Technique: Paired axial CT (left) and PSMA PET (right), 18F-PSMA tracer. acquired on Siemens Biograph mCT Flow 20. slice position z = -1238 mm. PET matrix 200×200, 4.1 mm in-plane voxel size.
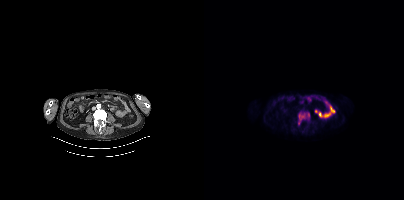
Findings: Coordinates are pixels of the whole 404×200 image, on the PET (right) panel. PSMA-avid tumor lesion bounding box (x0,y0,x1,y1): [298,111,310,124].